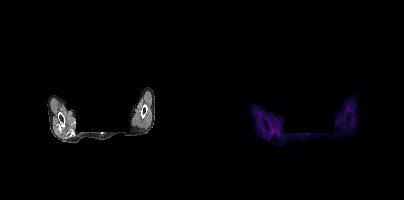
modality: PSMA PET/CT | tracer: [18F]PSMA-1007 | view: axial | de-identification: rectangular block over head set to black
Negative for PSMA-avid disease on this slice.